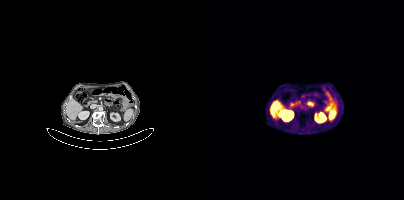
Technique: Left: CT. Right: PSMA PET, same axial level, 68Ga-PSMA tracer.
Findings: No tumor lesions annotated on this slice.